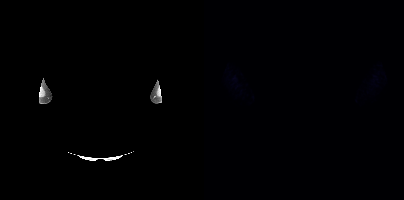
{"modality":"PSMA PET/CT","view":"axial","tracer":"18F-PSMA","image_size":[404,200],"boxes_on":"pet_panel","coord_format":"x0,y0,x1,y1","psma_avid_lesions":false,"deidentification":"privacy mask over head"}